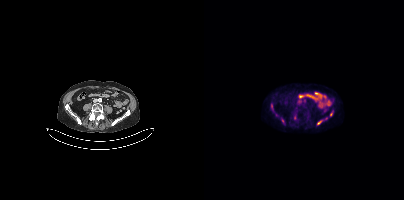
Technique: Left: CT. Right: PSMA PET, same axial level, 18F-PSMA tracer. PET matrix 200×200, 4.1 mm in-plane voxel size.
Findings: Coordinates are pixels of the whole 404×200 image, on the PET (right) panel. (showing 1 of 3 foci) Small PSMA-avid focus (2 to 4 PET voxels across) near (center x, center y): (318, 123).